Paired axial CT (left) and PSMA PET (right), [18F]PSMA-1007 tracer. Acquired on Siemens Biograph mCT Flow 20. PET matrix 200×200, 4.1 mm in-plane voxel size. Facial anatomy redacted by setting a rectangular region of the head to black.
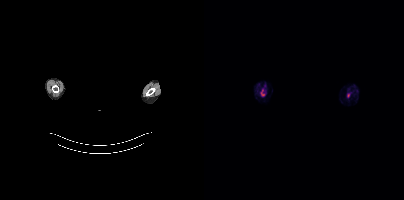
Negative for PSMA-avid disease on this slice.